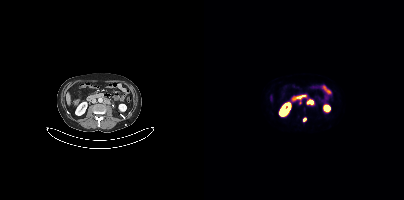
Coordinates are pixels of the whole 404×200 image, on the PET (right) panel. (showing 2 of 4 foci) PSMA-avid tumor lesion bounding box (x0,y0,x1,y1): [307,100,312,104]. Small PSMA-avid focus (2 to 4 PET voxels across) near (center x, center y): (304, 119).